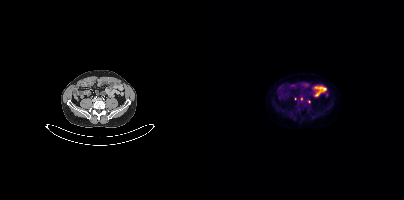
- Left: CT. Right: PSMA PET, same axial level, 18F tracer
- acquired on Siemens Biograph mCT Flow 20
- slice position z = -1524 mm
- PET matrix 200×200, 4.1 mm in-plane voxel size
Findings: Coordinates are pixels of the whole 404×200 image, on the PET (right) panel. (showing 2 of 3 foci) Small PSMA-avid foci (2 to 4 PET voxels across) near (center x, center y): (295, 98), (301, 98).